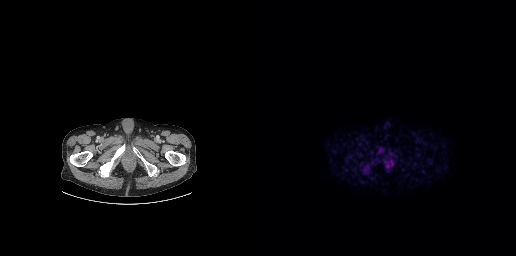
Technique: Left: CT. Right: PSMA PET, same axial level, 18F tracer. PET matrix 256×256, 2.7 mm in-plane voxel size.
Findings: Coordinates are pixels of the whole 516×256 image, on the PET (right) panel. PSMA-avid tumor lesion bounding box (x0,y0,x1,y1): [362,169,366,173].